Part of this slice was blanked for de-identification. Paired axial CT (left) and PSMA PET (right), 68Ga tracer. Acquired on Siemens Biograph mCT Flow 20.
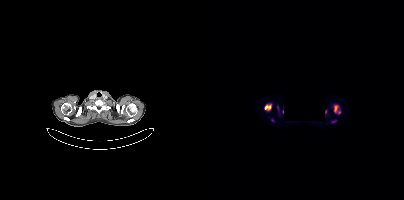
Coordinates are pixels of the whole 404×200 image, on the PET (right) panel. (showing 2 of 5 foci) PSMA-avid tumor lesion bounding boxes (x0,y0,x1,y1): [265,104,271,110] [334,106,336,112].